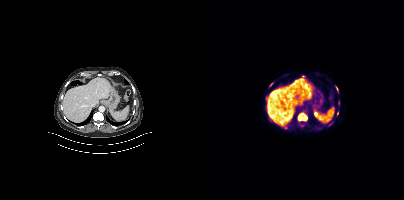
{"modality":"PSMA PET/CT","view":"axial","tracer":"[18F]PSMA-1007","image_size":[404,200],"boxes_on":"pet_panel","coord_format":"x0,y0,x1,y1","partial":true,"lesion_bboxes":[[298,113,307,120]],"small_foci_centers":[[337,113],[338,103],[330,124],[271,84],[336,88]]}